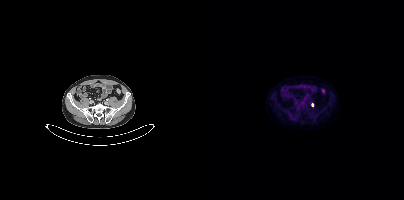
Coordinates are pixels of the whole 404×200 image, on the PET (right) panel. Small PSMA-avid focus (2 to 4 PET voxels across) near (center x, center y): (312, 104).